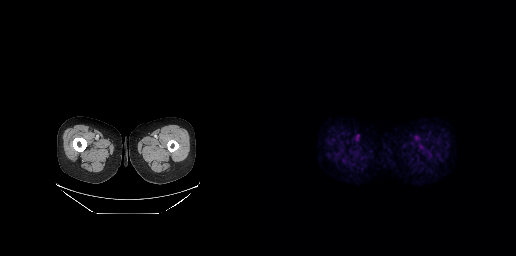
No tumor lesions annotated on this slice.